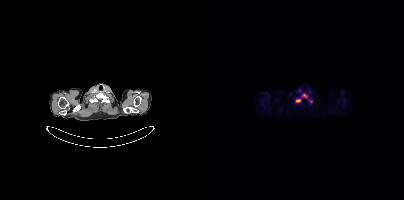
Findings: Coordinates are pixels of the whole 404×200 image, on the PET (right) panel. PSMA-avid tumor lesion bounding boxes (x0, y0)-(x1, y1): (295, 93)-(307, 102) / (308, 100)-(312, 102).
- Left: CT. Right: PSMA PET, same axial level, [18F]PSMA-1007 tracer
- acquired on Siemens Biograph mCT Flow 20
- PET matrix 200×200, 4.1 mm in-plane voxel size